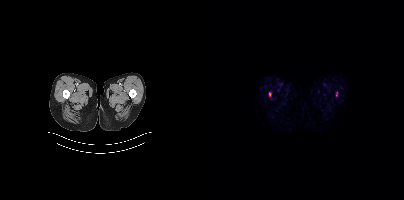
Coordinates are pixels of the whole 404×200 image, on the PET (right) panel. (showing 1 of 2 foci) PSMA-avid tumor lesion bounding box (x0, y0)-(x1, y1): (269, 92)-(270, 96).